Technique: Left: CT. Right: PSMA PET, same axial level, [18F]PSMA-1007 tracer. acquired on GE Discovery 690. slice 32 of 299.
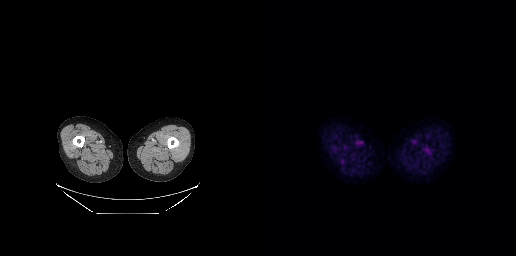
Findings: No tumor lesions annotated on this slice.